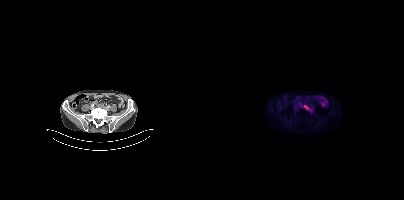
Coordinates are pixels of the whole 404×200 image, on the PET (right) panel. PSMA-avid tumor lesion bounding box (x0, y0)-(x1, y1): (304, 105)-(311, 111). Two-panel axial: CT | PSMA PET, 18F-PSMA tracer. Acquired on Siemens Biograph mCT Flow 20. Slice position z = -1407 mm.